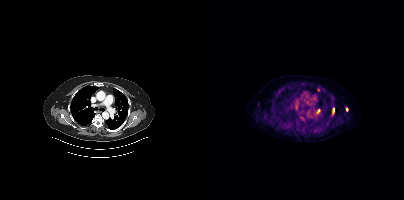
Coordinates are pixels of the whole 404×200 image, on the PET (right) panel. PSMA-avid tumor lesion bounding box (x0,y0,x1,y1): [333,108,334,113]. Small PSMA-avid foci (2 to 4 PET voxels across) near (center x, center y): (318, 90), (318, 110), (346, 109).
modality: PSMA PET/CT | tracer: 18F | view: axial | PET matrix: 200×200